modality: PSMA PET/CT | tracer: [18F]PSMA-1007 | view: axial
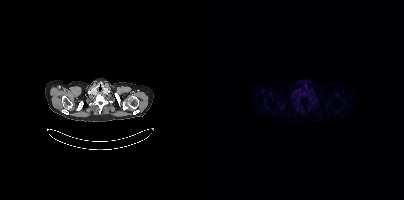
This slice has no annotated PSMA-avid lesion.